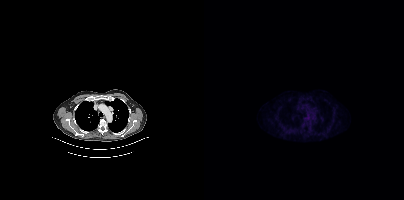
Left: CT. Right: PSMA PET, same axial level, [18F]PSMA-1007 tracer. Acquired on Siemens Biograph mCT Flow 20. Slice 320 of 427. PET matrix 200×200, 4.1 mm in-plane voxel size. No tumor lesions annotated on this slice.